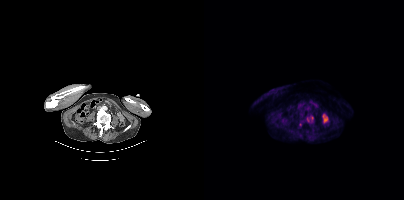
{"image_size":[404,200],"boxes_on":"pet_panel","coord_format":"x0,y0,x1,y1","lesion_bboxes":[[307,116,312,121]],"small_foci_centers":[[300,124]],"modality":"PSMA PET/CT","view":"axial","tracer":"18F"}